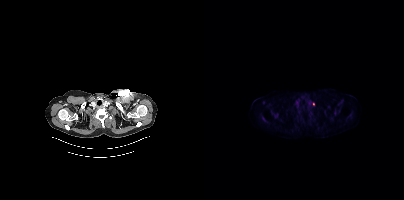
modality: PSMA PET/CT | tracer: [18F]PSMA-1007 | view: axial
Only PSMA-avid lesion pieces thinner than 2 PET voxels on this slice (not listed).